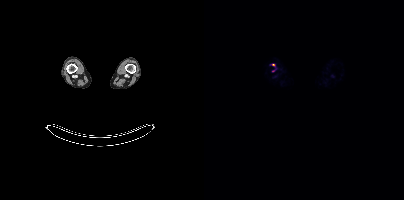
Coordinates are pixels of the whole 404×200 image, on the PET (right) panel. (showing 1 of 2 foci) Small PSMA-avid focus (2 to 4 PET voxels across) near (center x, center y): (273, 64).